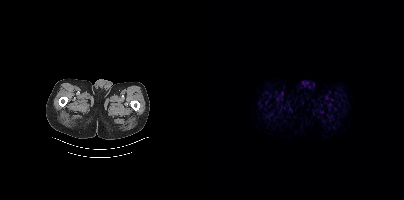
- Two-panel axial: CT | PSMA PET, 18F-PSMA tracer
Findings: This slice has no annotated PSMA-avid lesion.